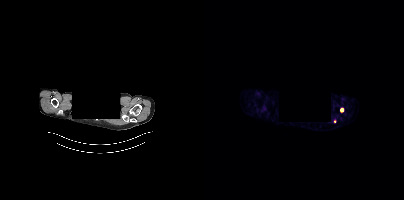
Left: CT. Right: PSMA PET, same axial level, [68Ga]Ga-PSMA-11 tracer. Acquired on Siemens Biograph mCT Flow 20. PET matrix 200×200, 4.1 mm in-plane voxel size. Facial anatomy redacted by setting a rectangular region of the head to black. Coordinates are pixels of the whole 404×200 image, on the PET (right) panel. (showing 1 of 2 foci) Small PSMA-avid focus (2 to 4 PET voxels across) near (center x, center y): (341, 110).